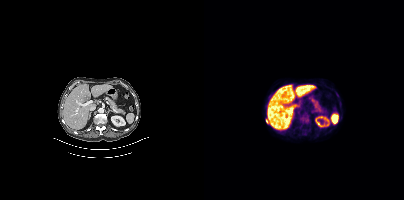
Coordinates are pixels of the whole 404×200 image, on the PET (right) panel. PSMA-avid tumor lesion bounding box (x1, y1, x2, y2): x1=300 y1=115 x2=309 y2=123. Small PSMA-avid focus (2 to 4 PET voxels across) near (center x, center y): (266, 120).